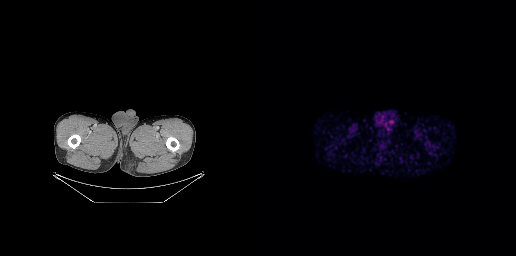
modality: PSMA PET/CT | tracer: 18F | view: axial
No PSMA-avid tumor lesions on this slice.